Technique: Left: CT. Right: PSMA PET, same axial level, 68Ga-PSMA tracer. PET matrix 168×168, 4.1 mm in-plane voxel size.
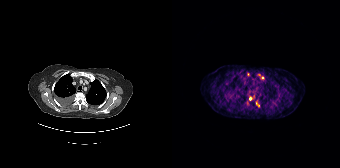
Findings: Coordinates are pixels of the whole 340×168 image, on the PET (right) panel. PSMA-avid tumor lesion bounding box (x0,y0,x1,y1): [256,103,259,107]. Small PSMA-avid foci (2 to 4 PET voxels across) near (center x, center y): (248, 74) (250, 98) (259, 74) (262, 77).